- Paired axial CT (left) and PSMA PET (right), 68Ga-PSMA tracer
- slice 122 of 165
- PET matrix 168×168, 4.1 mm in-plane voxel size
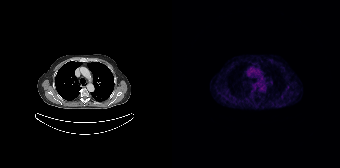
Findings: This slice has no annotated PSMA-avid lesion.